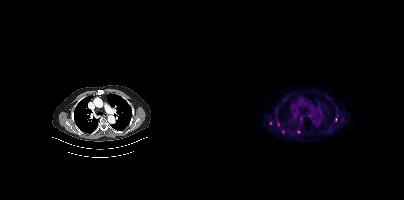
Two-panel axial: CT | PSMA PET, [18F]PSMA-1007 tracer. Acquired on Siemens Biograph mCT Flow 20. Slice position z = -1055 mm. Coordinates are pixels of the whole 404×200 image, on the PET (right) panel. (showing 3 of 8 foci) PSMA-avid tumor lesion bounding box (x1, y1, x2, y2): x1=275 y1=108 x2=277 y2=113. Small PSMA-avid foci (2 to 4 PET voxels across) near (center x, center y): (283, 131); (298, 131).